Paired axial CT (left) and PSMA PET (right), 68Ga tracer. PET matrix 168×168, 4.1 mm in-plane voxel size.
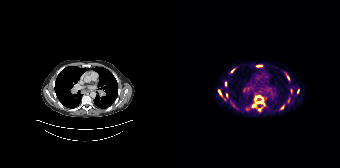
Coordinates are pixels of the whole 340×168 image, on the PET (right) panel. PSMA-avid tumor lesion bounding boxes (partial; 1 more focus not listed):
| # | x0 | y0 | x1 | y1 |
|---|---|---|---|---|
| 1 | 252 | 95 | 264 | 107 |
| 2 | 218 | 90 | 222 | 97 |
| 3 | 256 | 65 | 262 | 67 |
| 4 | 231 | 68 | 235 | 72 |
| 5 | 286 | 74 | 289 | 78 |
Small PSMA-avid foci (2 to 4 PET voxels across) near (center x, center y): (226, 94); (289, 99); (225, 83); (282, 107); (259, 109).